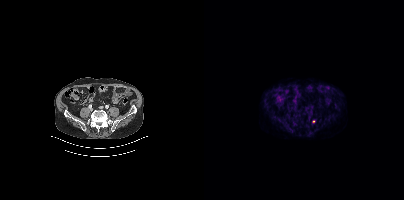
Coordinates are pixels of the whole 404×200 image, on the PET (right) panel. Small PSMA-avid focus (2 to 4 PET voxels across) near (center x, center y): (313, 121).